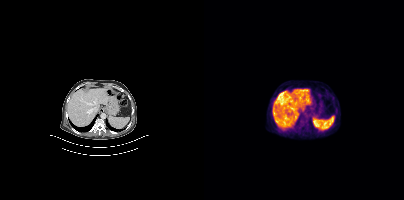
No PSMA-avid tumor lesions on this slice.